A rectangular block over the head has been blanked out for de-identification.
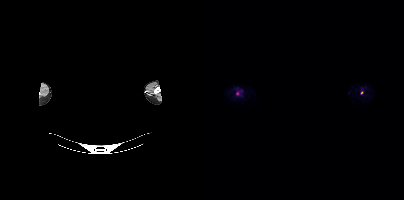
Coordinates are pixels of the whole 404×200 image, on the PET (right) panel. Small PSMA-avid foci (2 to 4 PET voxels across) near (center x, center y): (237, 93); (361, 92).